Technique: Left: CT. Right: PSMA PET, same axial level, 18F-PSMA tracer. acquired on Siemens Biograph mCT Flow 20. PET matrix 200×200, 4.1 mm in-plane voxel size.
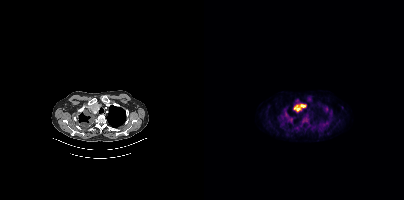
Findings: Coordinates are pixels of the whole 404×200 image, on the PET (right) panel. PSMA-avid tumor lesion bounding boxes (x0,y0,x1,y1): [281,109,293,121]; [294,104,305,111]; [303,116,306,120].